Technique: Two-panel axial: CT | PSMA PET, [18F]PSMA-1007 tracer. acquired on Siemens Biograph mCT Flow 20. slice position z = -666 mm. PET matrix 200×200, 4.1 mm in-plane voxel size.
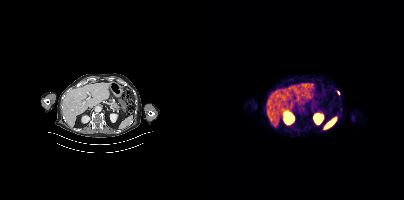
Findings: Coordinates are pixels of the whole 404×200 image, on the PET (right) panel. Small PSMA-avid focus (2 to 4 PET voxels across) near (center x, center y): (338, 92).